- Two-panel axial: CT | PSMA PET, [18F]PSMA-1007 tracer
- acquired on Siemens Biograph mCT Flow 20
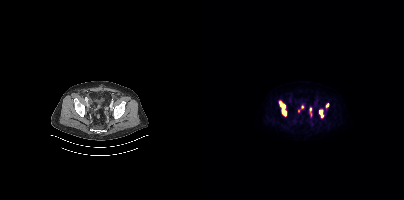
Findings: Coordinates are pixels of the whole 404×200 image, on the PET (right) panel. PSMA-avid tumor lesion bounding boxes (x0,y0,x1,y1): [279,101,286,116], [319,109,323,117], [309,107,311,115], [326,103,328,107]. Small PSMA-avid foci (2 to 4 PET voxels across) near (center x, center y): (302, 106), (298, 110).